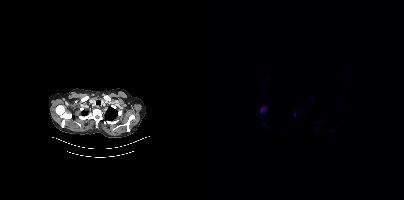
Coordinates are pixels of the whole 404×200 image, on the PET (right) panel. PSMA-avid tumor lesion bounding boxes (x1, y1, x2, y2): x1=260 y1=106 x2=265 y2=112; x1=294 y1=112 x2=295 y2=116.